modality: PSMA PET/CT | tracer: 18F | view: axial
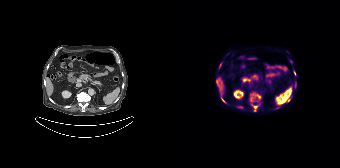
Coordinates are pixels of the whole 340×168 image, on the PET (right) panel. (showing 7 of 9 foci) PSMA-avid tumor lesion bounding boxes (x0,y0,x1,y1): [251,93,260,98] [252,105,257,111] [221,97,226,103] [250,97,252,101]. Small PSMA-avid foci (2 to 4 PET voxels across) near (center x, center y): (219, 66) (294, 72) (239, 106).